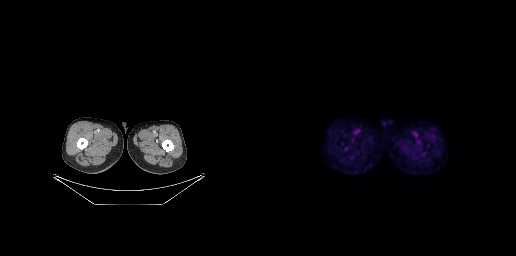
This slice has no annotated PSMA-avid lesion.